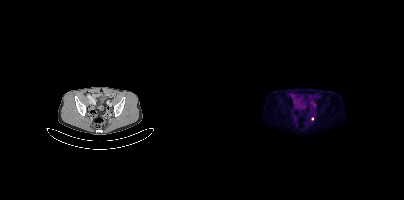
{"modality":"PSMA PET/CT","view":"axial","tracer":"18F-PSMA","image_size":[404,200],"boxes_on":"pet_panel","coord_format":"x0,y0,x1,y1","lesion_bboxes":[],"small_foci_centers":[[295,120],[312,118]]}